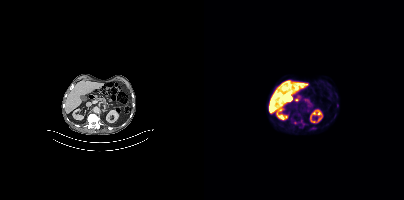
{"image_size":[404,200],"boxes_on":"pet_panel","coord_format":"x0,y0,x1,y1","partial":true,"lesion_bboxes":[],"small_foci_centers":[[295,122]],"modality":"PSMA PET/CT","view":"axial","tracer":"18F"}